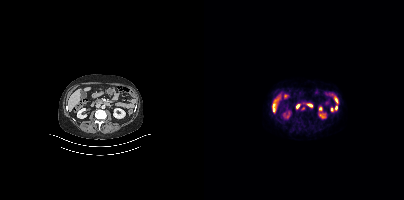
Coordinates are pixels of the whole 404×200 image, on the PET (right) panel. Small PSMA-avid focus (2 to 4 PET voxels across) near (center x, center y): (303, 108).
modality: PSMA PET/CT | tracer: 18F | view: axial